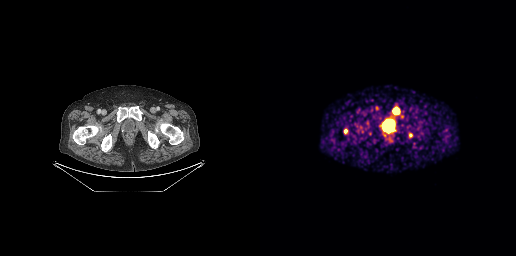
Findings: Coordinates are pixels of the whole 516×256 image, on the PET (right) panel. PSMA-avid tumor lesion bounding box (x0,y0,x1,y1): [393,108,399,113]. Small PSMA-avid foci (2 to 4 PET voxels across) near (center x, center y): (345, 131); (410, 135).
- Left: CT. Right: PSMA PET, same axial level, [68Ga]Ga-PSMA-11 tracer
- slice position z = -975 mm